Left: CT. Right: PSMA PET, same axial level, 18F tracer. Slice position z = -1358 mm. PET matrix 200×200, 4.1 mm in-plane voxel size.
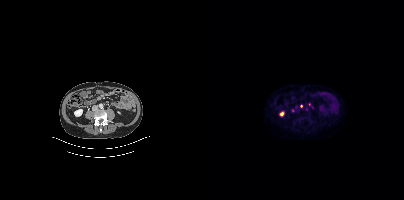
Coordinates are pixels of the whole 404×200 image, on the PET (right) panel. (showing 1 of 2 foci) Small PSMA-avid focus (2 to 4 PET voxels across) near (center x, center y): (301, 106).